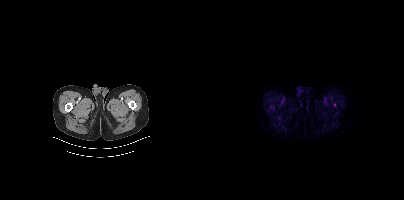
Paired axial CT (left) and PSMA PET (right), [18F]PSMA-1007 tracer. Slice 17 of 407. PET matrix 200×200, 4.1 mm in-plane voxel size. No tumor lesions annotated on this slice.